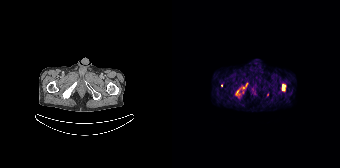
{"image_size":[340,168],"boxes_on":"pet_panel","coord_format":"x0,y0,x1,y1","partial":true,"lesion_bboxes":[[282,84,285,90],[236,90,238,94]],"small_foci_centers":[[243,87],[267,94]],"modality":"PSMA PET/CT","view":"axial","tracer":"68Ga"}